- Paired axial CT (left) and PSMA PET (right), 68Ga tracer
- slice 138 of 195
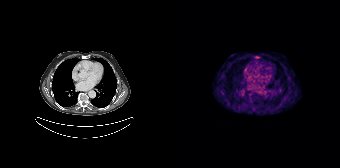
Findings: Coordinates are pixels of the whole 340×168 image, on the PET (right) panel. PSMA-avid tumor lesion bounding box (x1, y1, x2, y2): x1=255 y1=56 x2=259 y2=58.